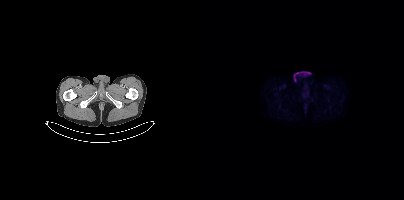
This slice has no annotated PSMA-avid lesion.